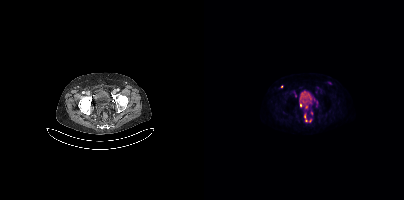
{"modality":"PSMA PET/CT","view":"axial","tracer":"18F-PSMA","image_size":[404,200],"boxes_on":"pet_panel","coord_format":"x0,y0,x1,y1","partial":true,"lesion_bboxes":[[300,103,301,107]],"small_foci_centers":[[304,116],[281,86],[306,120]]}